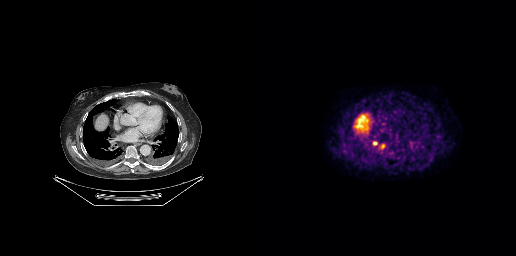
{"modality":"PSMA PET/CT","view":"axial","tracer":"18F-PSMA","image_size":[516,256],"boxes_on":"pet_panel","coord_format":"x0,y0,x1,y1","lesion_bboxes":[[377,144,385,150],[373,142,377,145],[410,142,412,146]]}